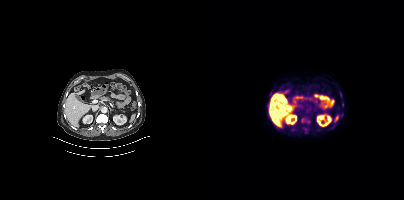
Coordinates are pixels of the whole 404×200 image, on the PET (right) panel. (showing 4 of 7 foci) PSMA-avid tumor lesion bounding box (x0,y0,x1,y1): [304,129,309,133]. Small PSMA-avid foci (2 to 4 PET voxels across) near (center x, center y): (302, 120) (271, 92) (308, 121). Two-panel axial: CT | PSMA PET, [18F]PSMA-1007 tracer. Acquired on Siemens Biograph mCT Flow 20. Slice 186 of 395. PET matrix 200×200, 4.1 mm in-plane voxel size.